Technique: Two-panel axial: CT | PSMA PET, [18F]PSMA-1007 tracer.
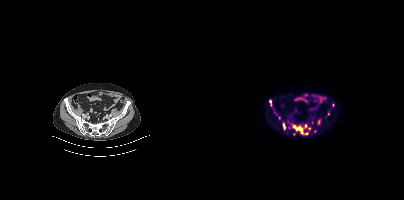
Findings: Coordinates are pixels of the whole 404×200 image, on the PET (right) panel. (showing 8 of 14 foci) PSMA-avid tumor lesion bounding boxes (x0,y0,x1,y1): [293,125,308,134] [317,120,320,124] [283,123,285,129] [269,100,271,105]. Small PSMA-avid foci (2 to 4 PET voxels across) near (center x, center y): (279, 118) (305, 126) (328, 113) (309, 128).